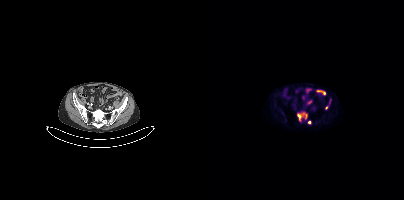
Coordinates are pixels of the whole 404×200 image, on the PET (right) panel. PSMA-avid tumor lesion bounding box (x1, y1, x2, y2): x1=298 y1=112 x2=307 y2=122. Small PSMA-avid foci (2 to 4 PET voxels across) near (center x, center y): (308, 122) / (326, 107).